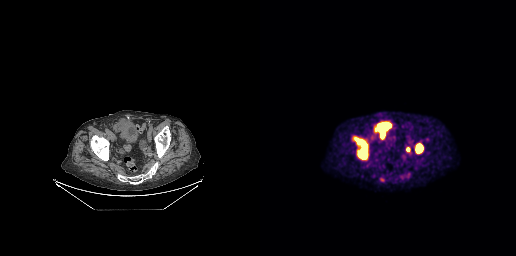
{"modality":"PSMA PET/CT","view":"axial","tracer":"18F-PSMA","image_size":[516,256],"boxes_on":"pet_panel","coord_format":"x0,y0,x1,y1","lesion_bboxes":[[354,137,367,159],[375,122,390,138],[416,143,423,152]],"small_foci_centers":[[408,149],[382,179]]}